Technique: Two-panel axial: CT | PSMA PET, 18F tracer. acquired on Siemens Biograph mCT Flow 20. slice 288 of 421. PET matrix 200×200, 4.1 mm in-plane voxel size.
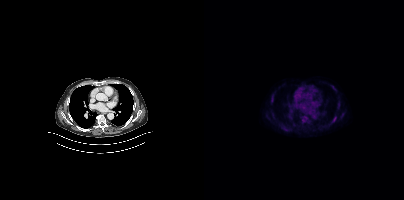
Findings: No PSMA-avid tumor lesions on this slice.